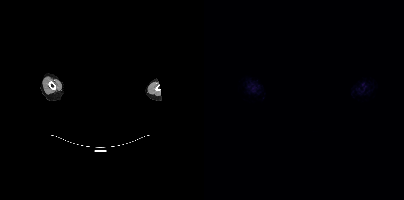
No PSMA-avid tumor lesions on this slice. Two-panel axial: CT | PSMA PET, 18F-PSMA tracer. Face de-identified by blanking a block of the head.